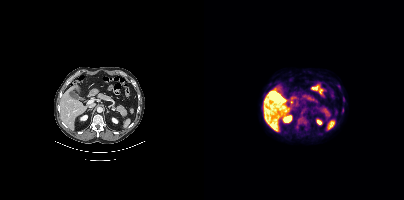
{"modality":"PSMA PET/CT","view":"axial","tracer":"[18F]PSMA-1007","image_size":[404,200],"boxes_on":"pet_panel","coord_format":"x0,y0,x1,y1","lesion_bboxes":[],"small_foci_centers":[[345,106]]}